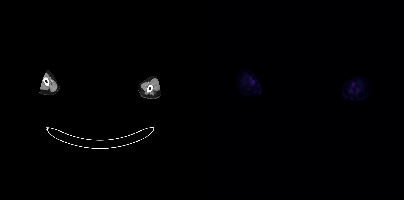
modality: PSMA PET/CT | tracer: [18F]PSMA-1007 | view: axial | PET matrix: 200×200 | de-identification: face masked with black rectangle
Negative for PSMA-avid disease on this slice.